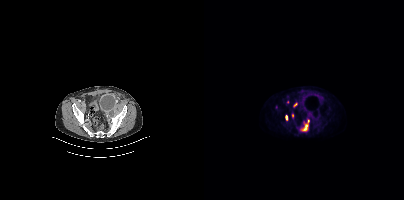
Two-panel axial: CT | PSMA PET, 18F tracer. Acquired on Siemens Biograph mCT Flow 20. Slice position z = -1472 mm.
Coordinates are pixels of the whole 404×200 image, on the PET (right) panel. PSMA-avid tumor lesion bounding boxes:
| # | x0 | y0 | x1 | y1 |
|---|---|---|---|---|
| 1 | 302 | 120 | 309 | 129 |
| 2 | 285 | 115 | 287 | 120 |
Small PSMA-avid foci (2 to 4 PET voxels across) near (center x, center y): (295, 104); (276, 106); (292, 115).